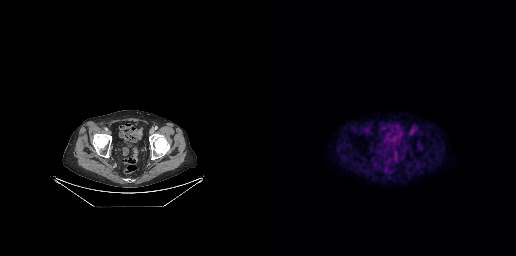
This slice has no annotated PSMA-avid lesion. Two-panel axial: CT | PSMA PET, 18F-PSMA tracer.